modality: PSMA PET/CT | tracer: 18F | view: axial
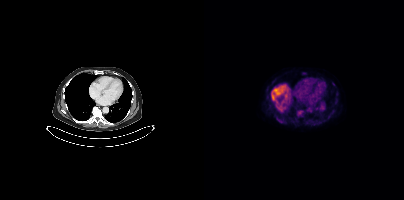
Coordinates are pixels of the whole 404×200 image, on the PET (right) panel. PSMA-avid tumor lesion bounding boxes (x0,y0,x1,y1): [297,111,302,115], [272,91,277,96].